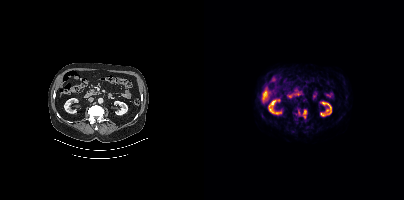
modality: PSMA PET/CT | tracer: 18F | view: axial | PET matrix: 200×200
Coordinates are pixels of the whole 404×200 image, on the PET (right) panel. PSMA-avid tumor lesion bounding boxes (x1, y1, x2, y2): x1=303 y1=109 x2=306 y2=118; x1=298 y1=110 x2=300 y2=114.